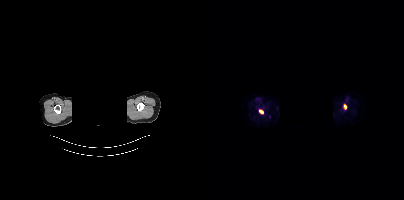
{"modality":"PSMA PET/CT","view":"axial","tracer":"[18F]PSMA-1007","image_size":[404,200],"boxes_on":"pet_panel","coord_format":"x0,y0,x1,y1","deidentification":"facial region redacted","lesion_bboxes":[[259,109,263,113],[344,104,346,109]]}